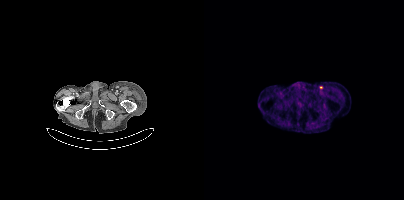
Coordinates are pixels of the whole 404×200 image, on the PET (right) panel. Small PSMA-avid focus (2 to 4 PET voxels across) near (center x, center y): (321, 87).